Left: CT. Right: PSMA PET, same axial level, 18F tracer. Acquired on Siemens Biograph mCT Flow 20. PET matrix 200×200, 4.1 mm in-plane voxel size.
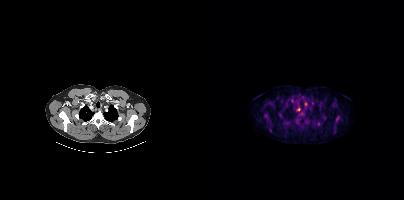
Coordinates are pixels of the whole 404×200 image, on the PET (right) panel. (showing 2 of 4 foci) Small PSMA-avid foci (2 to 4 PET voxels across) near (center x, center y): (298, 109) / (305, 104).